- Left: CT. Right: PSMA PET, same axial level, 18F-PSMA tracer
- acquired on Siemens Biograph mCT Flow 20
- slice 332 of 421
- PET matrix 200×200, 4.1 mm in-plane voxel size
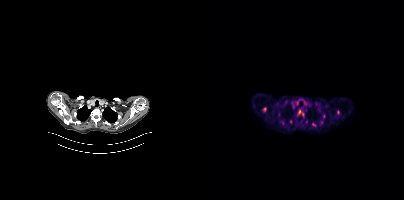
Findings: Coordinates are pixels of the whole 404×200 image, on the PET (right) panel. (showing 5 of 6 foci) PSMA-avid tumor lesion bounding boxes (x1, y1, x2, y2): x1=263 y1=107 x2=266 y2=111; x1=337 y1=110 x2=339 y2=114. Small PSMA-avid foci (2 to 4 PET voxels across) near (center x, center y): (299, 111); (323, 116); (314, 124).